Left: CT. Right: PSMA PET, same axial level, 18F tracer. Acquired on Siemens Biograph mCT Flow 20. Slice position z = -766 mm. PET matrix 200×200, 4.1 mm in-plane voxel size.
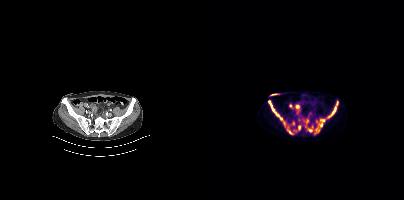
Coordinates are pixels of the whole 404×200 image, on the PET (right) panel. (showing 7 of 10 foci) PSMA-avid tumor lesion bounding boxes (x0, y0)-(x1, y1): (268, 101)-(291, 134) | (327, 101)-(338, 117) | (320, 119)-(325, 121) | (307, 128)-(312, 131) | (306, 119)-(308, 123). Small PSMA-avid foci (2 to 4 PET voxels across) near (center x, center y): (321, 124) | (299, 127).